Technique: Left: CT. Right: PSMA PET, same axial level, 18F tracer. slice 68 of 401. PET matrix 200×200, 4.1 mm in-plane voxel size.
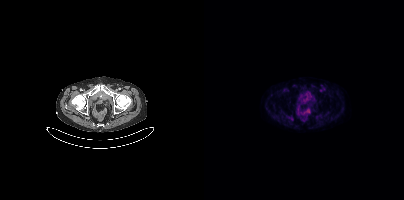
Findings: No PSMA-avid tumor lesions on this slice.